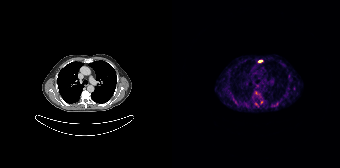
Left: CT. Right: PSMA PET, same axial level, [68Ga]Ga-PSMA-11 tracer. Acquired on Siemens Biograph 64-4R TruePoint. Slice position z = -744 mm. PET matrix 168×168, 4.1 mm in-plane voxel size. Coordinates are pixels of the whole 340×168 image, on the PET (right) panel. (showing 3 of 7 foci) PSMA-avid tumor lesion bounding box (x1, y1, x2, y2): x1=258 y1=60 x2=262 y2=62. Small PSMA-avid foci (2 to 4 PET voxels across) near (center x, center y): (288, 76); (288, 88).